Paired axial CT (left) and PSMA PET (right), 18F-PSMA tracer. Slice position z = -810 mm.
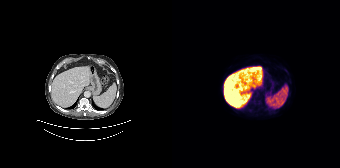
Negative for PSMA-avid disease on this slice.